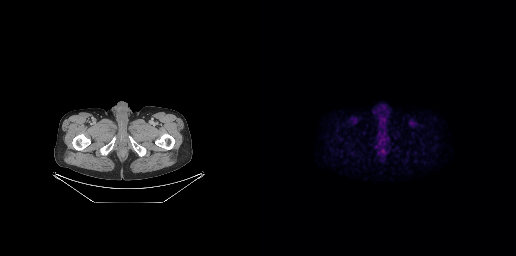
Two-panel axial: CT | PSMA PET, [18F]PSMA-1007 tracer. Acquired on GE Discovery 690. Coordinates are pixels of the whole 516×256 image, on the PET (right) panel. Small PSMA-avid focus (2 to 4 PET voxels across) near (center x, center y): (397, 147).